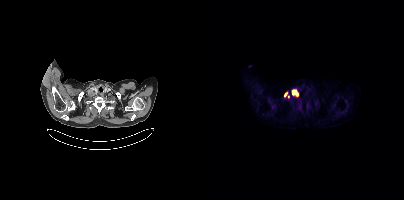
Two-panel axial: CT | PSMA PET, [18F]PSMA-1007 tracer. PET matrix 200×200, 4.1 mm in-plane voxel size.
Coordinates are pixels of the whole 404×200 image, on the PET (right) panel. PSMA-avid tumor lesion bounding boxes:
| # | x0 | y0 | x1 | y1 |
|---|---|---|---|---|
| 1 | 292 | 90 | 298 | 95 |
Small PSMA-avid foci (2 to 4 PET voxels across) near (center x, center y): (285, 94); (288, 96).